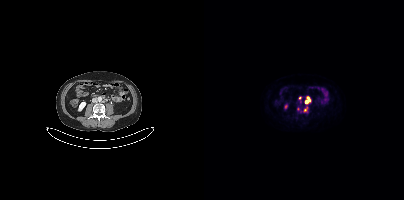
Technique: Paired axial CT (left) and PSMA PET (right), 68Ga-PSMA tracer. slice position z = -1305 mm. PET matrix 200×200, 4.1 mm in-plane voxel size.
Findings: Coordinates are pixels of the whole 404×200 image, on the PET (right) panel. PSMA-avid tumor lesion bounding boxes (x1, y1, x2, y2): x1=297 y1=107 x2=308 y2=113 | x1=305 y1=97 x2=310 y2=103. Small PSMA-avid foci (2 to 4 PET voxels across) near (center x, center y): (299, 98) | (300, 102).